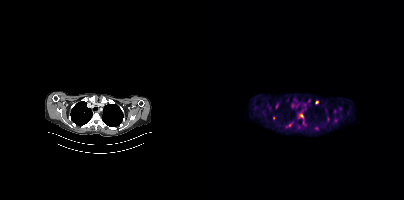
{"modality":"PSMA PET/CT","view":"axial","tracer":"18F-PSMA","image_size":[404,200],"boxes_on":"pet_panel","coord_format":"x0,y0,x1,y1","partial":true,"lesion_bboxes":[[299,114,303,118],[315,100,318,104]],"small_foci_centers":[[316,128],[273,118],[286,126],[276,106],[335,120]]}